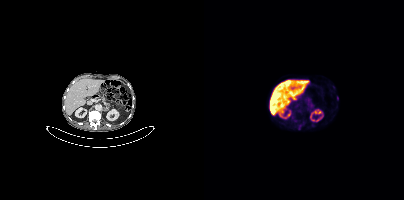
{"modality":"PSMA PET/CT","view":"axial","tracer":"18F","image_size":[404,200],"boxes_on":"pet_panel","coord_format":"x0,y0,x1,y1","partial":true,"lesion_bboxes":[]}